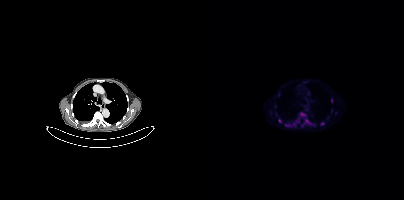
Paired axial CT (left) and PSMA PET (right), 18F tracer. Slice 252 of 354. PET matrix 200×200, 4.1 mm in-plane voxel size. Coordinates are pixels of the whole 404×200 image, on the PET (right) panel. (showing 4 of 6 foci) PSMA-avid tumor lesion bounding box (x0, y0)-(x1, y1): (301, 113)-(305, 115). Small PSMA-avid foci (2 to 4 PET voxels across) near (center x, center y): (322, 124) | (307, 120) | (279, 120).